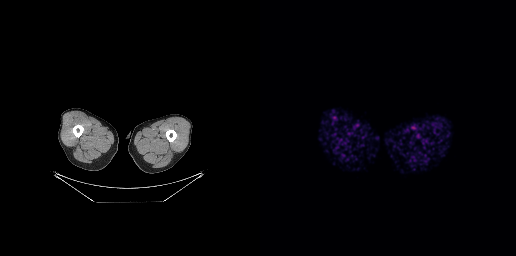
{"modality":"PSMA PET/CT","view":"axial","tracer":"68Ga-PSMA","image_size":[516,256],"boxes_on":"pet_panel","coord_format":"x0,y0,x1,y1","psma_avid_lesions":false}